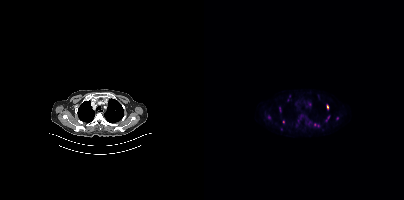
modality: PSMA PET/CT | tracer: [18F]PSMA-1007 | view: axial | PET matrix: 200×200
Coordinates are pixels of the whole 404×200 image, on the PET (right) panel. (showing 4 of 5 foci) Small PSMA-avid foci (2 to 4 PET voxels across) near (center x, center y): (327, 106) (283, 121) (314, 124) (337, 118).